Left: CT. Right: PSMA PET, same axial level, 18F tracer. PET matrix 256×256, 2.7 mm in-plane voxel size.
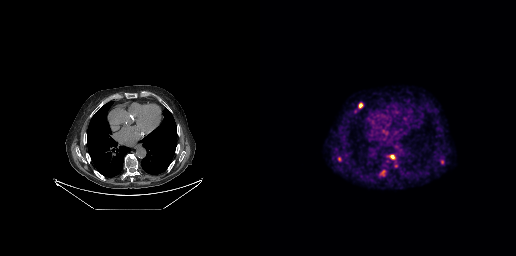
Coordinates are pixels of the whole 516×256 image, on the PET (right) panel. PSMA-avid tumor lesion bounding boxes (x0, y0)-(x1, y1): (390, 155)-(394, 159); (359, 103)-(362, 107); (338, 157)-(341, 161). Small PSMA-avid focus (2 to 4 PET voxels across) near (center x, center y): (383, 172).